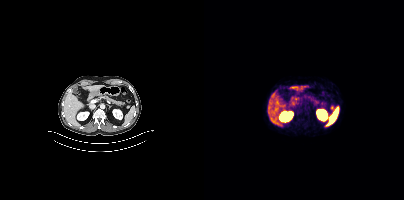
- Left: CT. Right: PSMA PET, same axial level, 68Ga tracer
- acquired on Siemens Biograph mCT Flow 20
- PET matrix 200×200, 4.1 mm in-plane voxel size
Findings: Coordinates are pixels of the whole 404×200 image, on the PET (right) panel. Small PSMA-avid focus (2 to 4 PET voxels across) near (center x, center y): (332, 107).